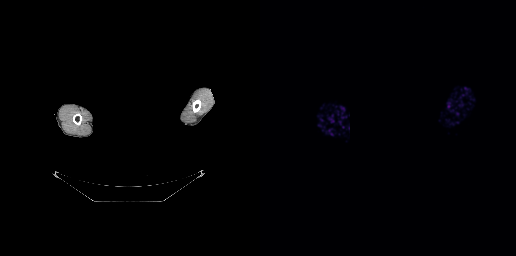
- Paired axial CT (left) and PSMA PET (right), [68Ga]Ga-PSMA-11 tracer
- slice 258 of 263
- PET matrix 256×256, 2.7 mm in-plane voxel size
- facial anatomy redacted by setting a rectangular region of the head to black
Findings: No PSMA-avid tumor lesions on this slice.